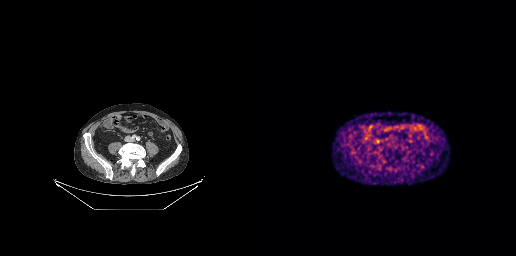
Technique: Paired axial CT (left) and PSMA PET (right), 68Ga tracer.
Findings: Negative for PSMA-avid disease on this slice.